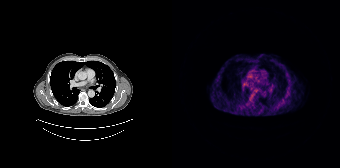
modality: PSMA PET/CT | tracer: 68Ga | view: axial
Negative for PSMA-avid disease on this slice.